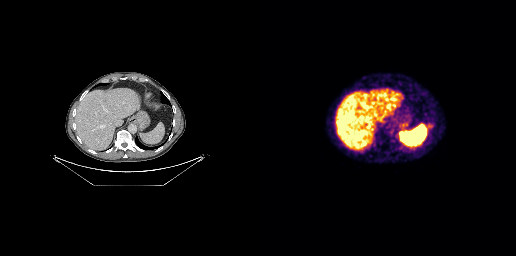
Coordinates are pixels of the whole 516×256 image, on the PET (right) panel. PSMA-avid tumor lesion bounding box (x0, y0)-(x1, y1): (427, 124)-(432, 127). Two-panel axial: CT | PSMA PET, 68Ga-PSMA tracer. Acquired on GE Discovery 690. Slice 151 of 263.